Left: CT. Right: PSMA PET, same axial level, [18F]PSMA-1007 tracer. Acquired on Siemens Biograph mCT Flow 20. Slice 65 of 431.
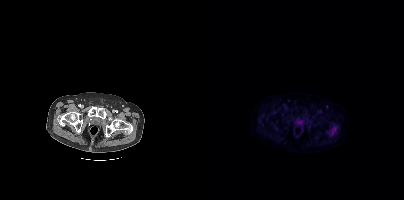
This slice has no annotated PSMA-avid lesion.